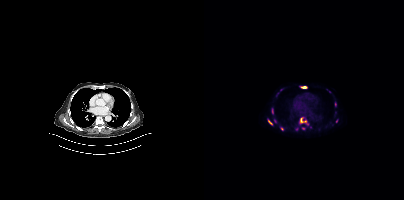
Coordinates are pixels of the whole 404×200 image, on the PET (right) panel. (showing 3 of 4 foci) PSMA-avid tumor lesion bounding boxes (x1, y1, x2, y2): x1=268 y1=120 x2=272 y2=124; x1=301 y1=118 x2=302 y2=122. Small PSMA-avid focus (2 to 4 PET voxels across) near (center x, center y): (281, 128).